modality: PSMA PET/CT | tracer: [68Ga]Ga-PSMA-11 | view: axial
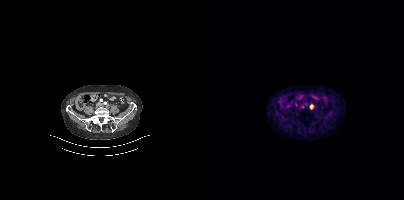
Coordinates are pixels of the whole 404×200 image, on the PET (right) panel. Small PSMA-avid focus (2 to 4 PET voxels across) near (center x, center y): (311, 106).